Paired axial CT (left) and PSMA PET (right), 18F-PSMA tracer. Acquired on Siemens Biograph mCT Flow 20. Slice 302 of 454.
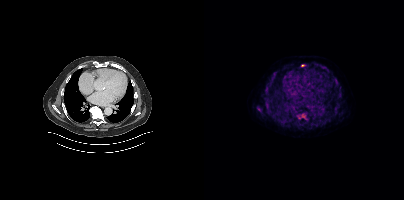
Coordinates are pixels of the whole 404×200 image, on the PET (right) panel. (showing 9 of 10 foci) PSMA-avid tumor lesion bounding boxes (x0, y0)-(x1, y1): (265, 103)-(270, 108); (299, 111)-(306, 116); (271, 72)-(276, 78); (265, 87)-(269, 91); (322, 66)-(326, 70); (301, 64)-(305, 66). Small PSMA-avid foci (2 to 4 PET voxels across) near (center x, center y): (336, 82); (267, 83); (265, 98).